- Left: CT. Right: PSMA PET, same axial level, 18F tracer
- acquired on Siemens Biograph mCT Flow 20
- slice 333 of 435
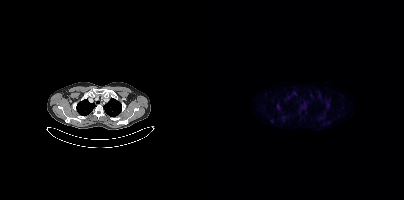
Findings: Coordinates are pixels of the whole 404×200 image, on the PET (right) panel. Small PSMA-avid focus (2 to 4 PET voxels across) near (center x, center y): (278, 106).